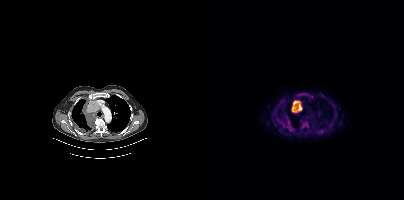
Two-panel axial: CT | PSMA PET, [18F]PSMA-1007 tracer. Acquired on Siemens Biograph mCT Flow 20. Slice position z = -1066 mm. PET matrix 200×200, 4.1 mm in-plane voxel size.
Coordinates are pixels of the whole 404×200 image, on the PET (right) panel. PSMA-avid tumor lesion bounding boxes:
| # | x0 | y0 | x1 | y1 |
|---|---|---|---|---|
| 1 | 292 | 101 | 301 | 112 |
| 2 | 281 | 118 | 292 | 130 |
| 3 | 297 | 92 | 305 | 97 |
| 4 | 303 | 121 | 307 | 125 |